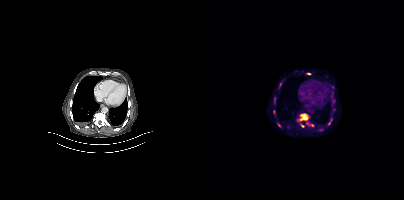
{"image_size":[404,200],"boxes_on":"pet_panel","coord_format":"x0,y0,x1,y1","partial":true,"lesion_bboxes":[[297,113,313,127],[328,119,332,125],[306,73,311,74],[279,82,282,86]],"small_foci_centers":[[332,87],[274,98],[274,101],[279,125],[334,109]],"modality":"PSMA PET/CT","view":"axial","tracer":"18F"}